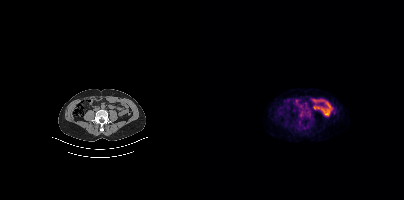
Left: CT. Right: PSMA PET, same axial level, 68Ga-PSMA tracer. No PSMA-avid tumor lesions on this slice.